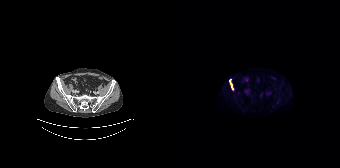
{"image_size":[340,168],"boxes_on":"pet_panel","coord_format":"x0,y0,x1,y1","lesion_bboxes":[[229,79,233,90]],"modality":"PSMA PET/CT","view":"axial","tracer":"[18F]PSMA-1007"}